redaction: head region blacked out before release | modality: PSMA PET/CT | tracer: 68Ga-PSMA | view: axial | PET matrix: 256×256
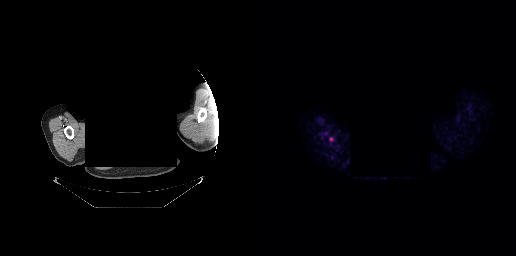
Coordinates are pixels of the whole 516×256 image, on the PET (right) panel. Small PSMA-avid focus (2 to 4 PET voxels across) near (center x, center y): (331, 138).